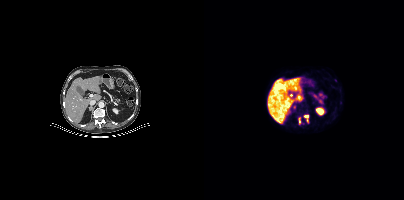
Left: CT. Right: PSMA PET, same axial level, 18F-PSMA tracer. Acquired on Siemens Biograph mCT Flow 20. PET matrix 200×200, 4.1 mm in-plane voxel size.
Coordinates are pixels of the whole 404×200 image, on the PET (right) panel. PSMA-avid tumor lesion bounding boxes (partial; 2 more foci not listed):
| # | x0 | y0 | x1 | y1 |
|---|---|---|---|---|
| 1 | 304 | 115 | 308 | 117 |